- Two-panel axial: CT | PSMA PET, [18F]PSMA-1007 tracer
- acquired on Siemens Biograph mCT Flow 20
- slice 23 of 411
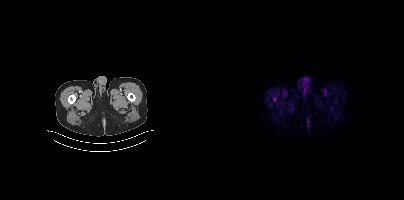
Findings: Coordinates are pixels of the whole 404×200 image, on the PET (right) panel. Small PSMA-avid focus (2 to 4 PET voxels across) near (center x, center y): (274, 98).